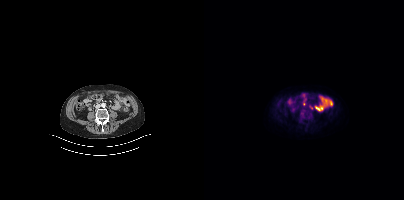
Paired axial CT (left) and PSMA PET (right), 18F-PSMA tracer. PET matrix 200×200, 4.1 mm in-plane voxel size. Coordinates are pixels of the whole 404×200 image, on the PET (right) panel. Small PSMA-avid focus (2 to 4 PET voxels across) near (center x, center y): (311, 107).